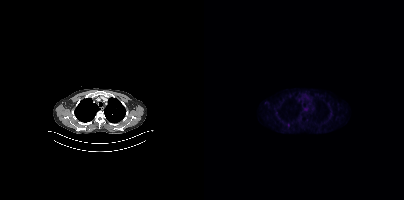
{"image_size":[404,200],"boxes_on":"pet_panel","coord_format":"x0,y0,x1,y1","lesion_bboxes":[[287,123,289,127]],"modality":"PSMA PET/CT","view":"axial","tracer":"18F-PSMA"}